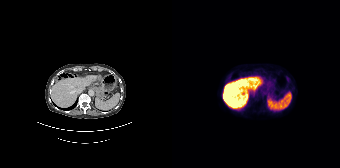
Findings: Negative for PSMA-avid disease on this slice.
- Paired axial CT (left) and PSMA PET (right), 18F-PSMA tracer
- acquired on Siemens Biograph 64-4R TruePoint
- PET matrix 168×168, 4.1 mm in-plane voxel size